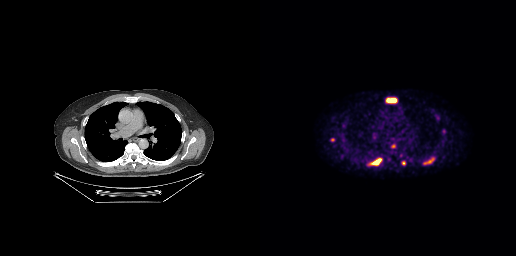
Coordinates are pixels of the whole 516×256 image, on the PET (right) panel. PSMA-avid tumor lesion bounding boxes (x0, y0)-(x1, y1): (386, 97)-(397, 103) / (370, 158)-(381, 165) / (423, 157)-(434, 164). Small PSMA-avid foci (2 to 4 PET voxels across) near (center x, center y): (332, 139) / (403, 163) / (437, 118) / (393, 146).
modality: PSMA PET/CT | tracer: [18F]PSMA-1007 | view: axial